- Two-panel axial: CT | PSMA PET, [18F]PSMA-1007 tracer
- slice 343 of 373
- PET matrix 200×200, 4.1 mm in-plane voxel size
- a rectangular block over the head has been blanked out for de-identification
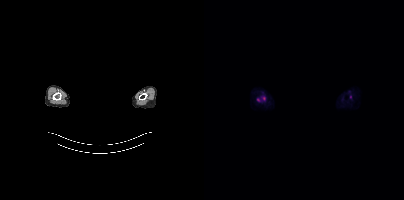
Findings: Coordinates are pixels of the whole 404×200 image, on the PET (right) panel. Small PSMA-avid foci (2 to 4 PET voxels across) near (center x, center y): (350, 96) / (263, 98) / (258, 98).